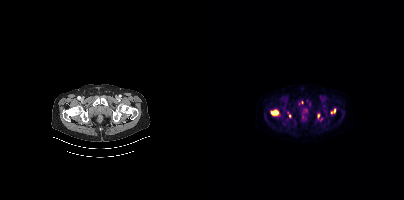
Coordinates are pixels of the whole 404×200 image, on the PET (right) panel. PSMA-avid tumor lesion bounding boxes (x0,y0,x1,y1): [270,109,279,115] [330,108,335,114] [287,111,291,117]. Small PSMA-avid foci (2 to 4 PET voxels across) near (center x, center y): (299, 103) (323, 106) (302, 102) (318, 116).